Two-panel axial: CT | PSMA PET, [18F]PSMA-1007 tracer. Acquired on Siemens Biograph mCT Flow 20. Slice 345 of 413.
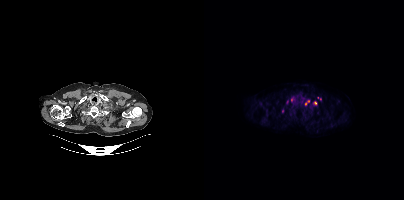
Coordinates are pixels of the whole 404×200 image, on the PET (right) panel. (showing 2 of 4 foci) PSMA-avid tumor lesion bounding box (x1, y1, x2, y2): x1=305 y1=100 x2=309 y2=105. Small PSMA-avid focus (2 to 4 PET voxels across) near (center x, center y): (315, 103).